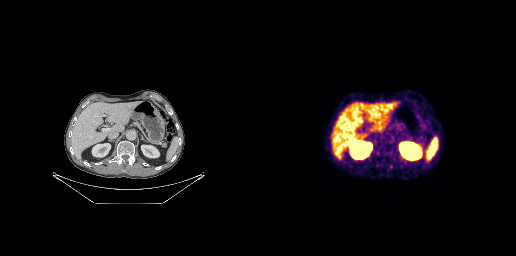
Coordinates are pixels of the whole 516×256 image, on the PET (right) panel. PSMA-avid tumor lesion bounding box (x0,y0,x1,y1): [389,136,394,143]. Small PSMA-avid focus (2 to 4 PET voxels across) near (center x, center y): (382, 137).